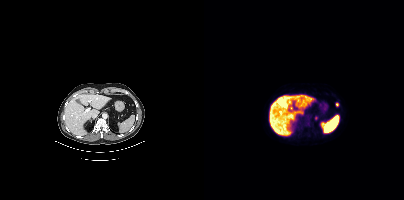
Coordinates are pixels of the whole 404×200 image, on the PET (right) panel. Small PSMA-avid foci (2 to 4 PET voxels across) near (center x, center y): (337, 104) (316, 118).
modality: PSMA PET/CT | tracer: 18F | view: axial | PET matrix: 200×200